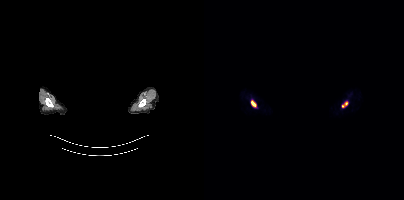
Any black rectangle over the head is a privacy mask, not anatomy.
Coordinates are pixels of the whole 404×200 image, on the PET (right) panel. PSMA-avid tumor lesion bounding boxes (x0,y0,x1,y1): [251,100,256,107], [342,102,347,107].